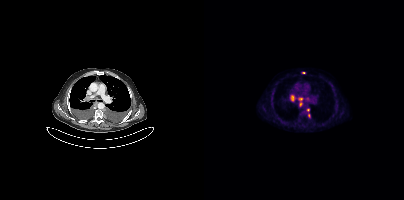
Technique: Paired axial CT (left) and PSMA PET (right), [18F]PSMA-1007 tracer. acquired on Siemens Biograph mCT Flow 20. slice position z = -481 mm.
Findings: Coordinates are pixels of the whole 404×200 image, on the PET (right) panel. PSMA-avid tumor lesion bounding box (x0, y0)-(x1, y1): (290, 95)-(294, 101). Small PSMA-avid foci (2 to 4 PET voxels across) near (center x, center y): (300, 99) / (308, 109) / (300, 104) / (309, 115) / (303, 72).